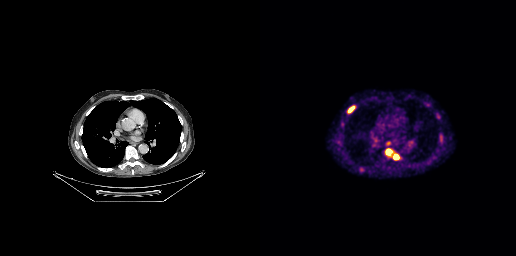
Paired axial CT (left) and PSMA PET (right), 68Ga tracer. Acquired on GE Discovery 690. Slice position z = -481 mm. PET matrix 256×256, 2.7 mm in-plane voxel size. Coordinates are pixels of the whole 516×256 image, on the PET (right) panel. PSMA-avid tumor lesion bounding boxes (x1, y1, x2, y2): x1=386 y1=149 x2=392 y2=154 / x1=348 y1=106 x2=354 y2=112 / x1=393 y1=154 x2=398 y2=159 / x1=440 y1=137 x2=442 y2=142. Small PSMA-avid focus (2 to 4 PET voxels across) near (center x, center y): (342, 124).